- Two-panel axial: CT | PSMA PET, 18F-PSMA tracer
- PET matrix 200×200, 4.1 mm in-plane voxel size
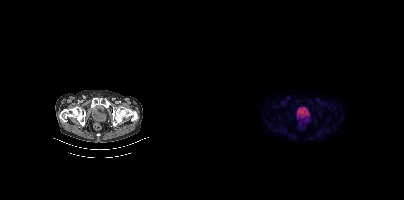
Findings: Coordinates are pixels of the whole 404×200 image, on the PET (right) panel. Small PSMA-avid focus (2 to 4 PET voxels across) near (center x, center y): (288, 97).